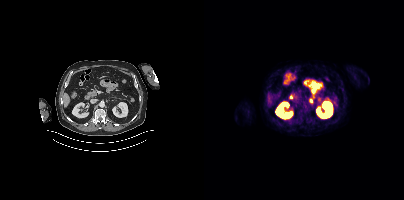
No PSMA-avid tumor lesions on this slice.